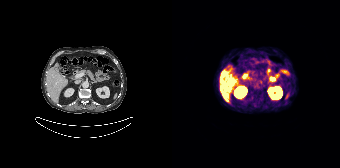
Two-panel axial: CT | PSMA PET, 68Ga tracer. Acquired on Siemens Biograph 64-4R TruePoint. Slice 113 of 195. PET matrix 168×168, 4.1 mm in-plane voxel size. Coordinates are pixels of the whole 340×168 image, on the PET (right) panel. PSMA-avid tumor lesion bounding box (x0,y0,x1,y1): [221,70,225,75]. Small PSMA-avid foci (2 to 4 PET voxels across) near (center x, center y): (228, 86) (228, 82).